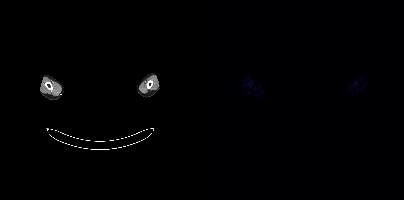
No tumor lesions annotated on this slice.
The head region is masked for de-identification.